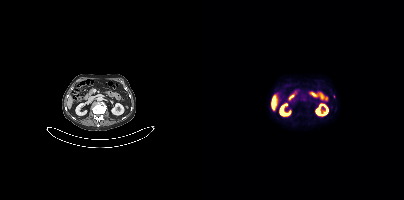
{"modality":"PSMA PET/CT","view":"axial","tracer":"18F","image_size":[404,200],"boxes_on":"pet_panel","coord_format":"x0,y0,x1,y1","lesion_bboxes":[],"small_foci_centers":[[334,96]]}